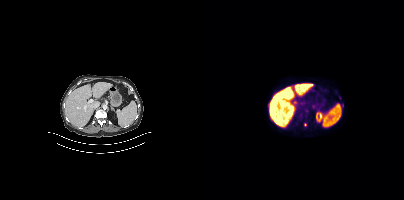
Coordinates are pixels of the whole 404×200 image, on the PET (right) panel. (showing 1 of 3 foci) Small PSMA-avid focus (2 to 4 PET voxels across) near (center x, center y): (305, 124).